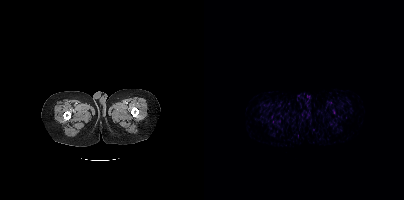
{"modality":"PSMA PET/CT","view":"axial","tracer":"[68Ga]Ga-PSMA-11","image_size":[404,200],"boxes_on":"pet_panel","coord_format":"x0,y0,x1,y1","psma_avid_lesions":false}